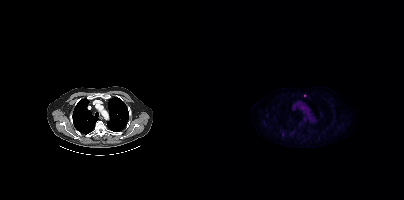
- Paired axial CT (left) and PSMA PET (right), 18F tracer
- acquired on Siemens Biograph mCT Flow 20
Findings: Coordinates are pixels of the whole 404×200 image, on the PET (right) panel. Small PSMA-avid focus (2 to 4 PET voxels across) near (center x, center y): (304, 95).